- Two-panel axial: CT | PSMA PET, [68Ga]Ga-PSMA-11 tracer
- acquired on Siemens Biograph 64-4R TruePoint
- slice 147 of 195
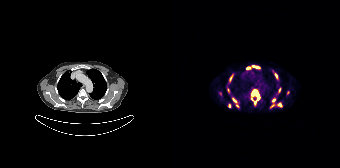
Findings: Coordinates are pixels of the whole 340×168 image, on the PET (right) panel. (showing 9 of 11 foci) PSMA-avid tumor lesion bounding boxes (x0, y0)-(x1, y1): (252, 90)-(259, 100) | (233, 99)-(238, 107) | (229, 77)-(231, 82) | (253, 66)-(258, 67) | (274, 73)-(277, 77). Small PSMA-avid foci (2 to 4 PET voxels across) near (center x, center y): (273, 100) | (280, 104) | (248, 68) | (254, 102).